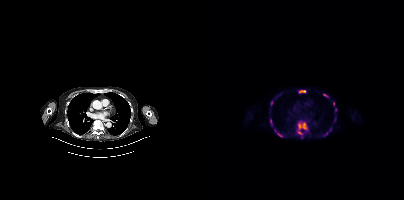
Findings: Coordinates are pixels of the whole 404×200 image, on the PET (right) panel. (showing 11 of 14 foci) PSMA-avid tumor lesion bounding boxes (x0, y0)-(x1, y1): (297, 121)-(307, 138) | (299, 90)-(305, 92) | (270, 119)-(272, 126) | (278, 133)-(283, 137) | (323, 94)-(328, 97) | (271, 100)-(273, 105). Small PSMA-avid foci (2 to 4 PET voxels across) near (center x, center y): (280, 94) | (333, 103) | (335, 109) | (330, 129) | (327, 132).
Technique: Paired axial CT (left) and PSMA PET (right), [18F]PSMA-1007 tracer.